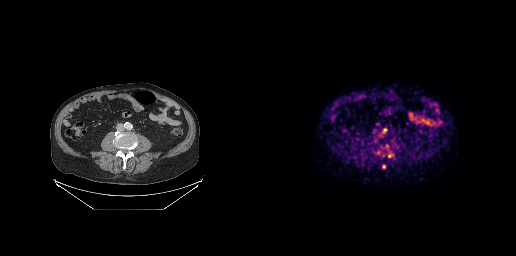
modality: PSMA PET/CT | tracer: 68Ga | view: axial
Coordinates are pixels of the whole 516×256 image, on the PET (right) panel. Small PSMA-avid foci (2 to 4 PET voxels across) near (center x, center y): (384, 166) | (385, 130) | (389, 156).